- Left: CT. Right: PSMA PET, same axial level, [18F]PSMA-1007 tracer
- slice position z = -554 mm
- PET matrix 200×200, 4.1 mm in-plane voxel size
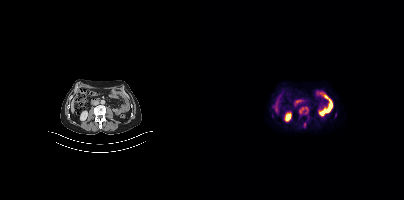
Findings: Coordinates are pixels of the whole 404×200 image, on the PET (right) panel. (showing 1 of 3 foci) PSMA-avid tumor lesion bounding box (x0, y0)-(x1, y1): (299, 107)-(307, 113).